Technique: Paired axial CT (left) and PSMA PET (right), 18F tracer. slice position z = -1248 mm. PET matrix 200×200, 4.1 mm in-plane voxel size.
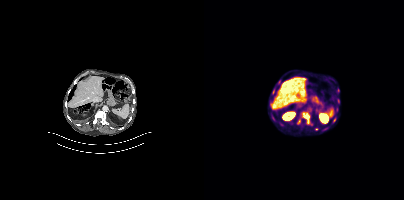
Findings: Coordinates are pixels of the whole 404×200 image, on the PET (right) panel. PSMA-avid tumor lesion bounding boxes (x1, y1, x2, y2): x1=305 y1=114 x2=309 y2=121 | x1=272 y1=89 x2=274 y2=94. Small PSMA-avid focus (2 to 4 PET voxels across) near (center x, center y): (334, 120).